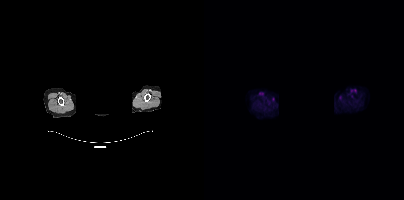
Privacy masking over the head, with the pixels inside a rectangle set to black. Left: CT. Right: PSMA PET, same axial level, 18F-PSMA tracer. PET matrix 200×200, 4.1 mm in-plane voxel size. No PSMA-avid tumor lesions on this slice.